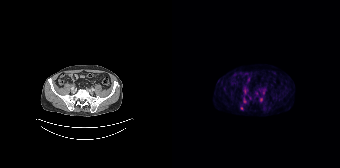
Two-panel axial: CT | PSMA PET, 18F-PSMA tracer. Slice 50 of 135.
Coordinates are pixels of the whole 340×168 image, on the PET (right) panel. PSMA-avid tumor lesion bounding boxes (partial; 2 more foci not listed):
| # | x0 | y0 | x1 | y1 |
|---|---|---|---|---|
| 1 | 243 | 98 | 246 | 102 |
Small PSMA-avid foci (2 to 4 PET voxels across) near (center x, center y): (263, 91); (261, 99); (241, 108).